Technique: Left: CT. Right: PSMA PET, same axial level, 68Ga tracer. acquired on Siemens Biograph mCT Flow 20.
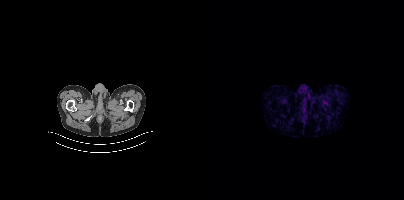
Findings: No PSMA-avid tumor lesions on this slice.